modality: PSMA PET/CT | tracer: [18F]PSMA-1007 | view: axial | PET matrix: 200×200
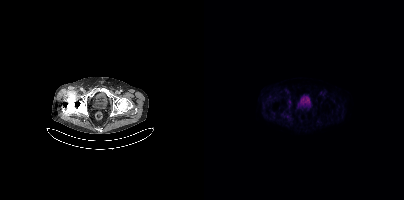
Negative for PSMA-avid disease on this slice.